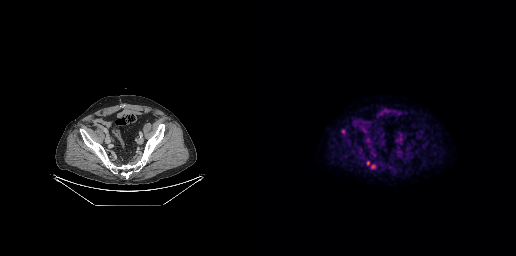
Coordinates are pixels of the whole 516×256 image, on the PET (right) panel. PSMA-avid tumor lesion bounding boxes:
| # | x0 | y0 | x1 | y1 |
|---|---|---|---|---|
| 1 | 366 | 160 | 369 | 164 |
Left: CT. Right: PSMA PET, same axial level, 18F tracer. Slice 82 of 263. PET matrix 256×256, 2.7 mm in-plane voxel size.